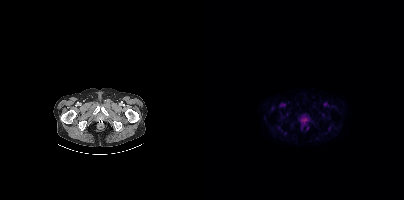
{"image_size":[404,200],"boxes_on":"pet_panel","coord_format":"x0,y0,x1,y1","psma_avid_lesions":false,"modality":"PSMA PET/CT","view":"axial","tracer":"18F-PSMA"}